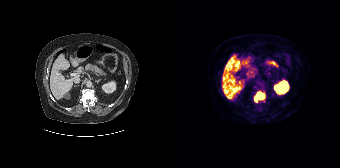
Coordinates are pixels of the whole 340×168 image, on the PET (right) panel. PSMA-avid tumor lesion bounding box (x1, y1, x2, y2): x1=254 y1=91 x2=265 y2=102. Paired axial CT (left) and PSMA PET (right), 68Ga-PSMA tracer. Slice 115 of 195.